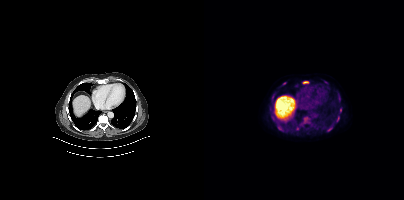
Findings: Coordinates are pixels of the whole 404×200 image, on the PET (right) panel. (showing 12 of 14 foci) PSMA-avid tumor lesion bounding boxes (x0,y0,x1,y1): [327,125,332,131], [278,127,283,131], [303,81,308,83], [336,116,339,121], [271,111,273,115], [340,108,341,112]. Small PSMA-avid foci (2 to 4 PET voxels across) near (center x, center y): (273, 94), (305, 119), (284, 83), (297, 128), (339, 98), (274, 120).
Technique: Two-panel axial: CT | PSMA PET, [18F]PSMA-1007 tracer. slice position z = -1126 mm.